Two-panel axial: CT | PSMA PET, 68Ga tracer. Slice 199 of 393.
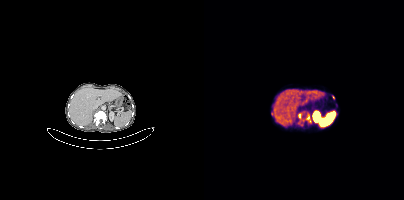
Coordinates are pixels of the whole 404×200 image, on the PET (right) panel. PSMA-avid tumor lesion bounding boxes (partial; 1 more focus not listed):
| # | x0 | y0 | x1 | y1 |
|---|---|---|---|---|
| 1 | 305 | 113 | 311 | 122 |
| 2 | 298 | 113 | 301 | 119 |
Small PSMA-avid foci (2 to 4 PET voxels across) near (center x, center y): (271, 113); (333, 97).